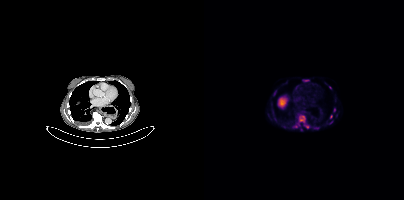
{"modality":"PSMA PET/CT","view":"axial","tracer":"18F","image_size":[404,200],"boxes_on":"pet_panel","coord_format":"x0,y0,x1,y1","lesion_bboxes":[[299,115,305,122],[313,126,319,129],[304,125,308,128],[273,91,276,95]],"small_foci_centers":[[331,116],[306,80],[296,126],[334,110],[330,87],[330,122],[298,124]]}